- Left: CT. Right: PSMA PET, same axial level, 18F-PSMA tracer
- acquired on Siemens Biograph mCT Flow 20
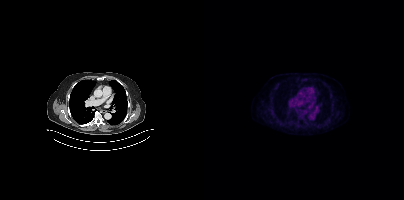
Findings: No PSMA-avid tumor lesions on this slice.